Two-panel axial: CT | PSMA PET, [68Ga]Ga-PSMA-11 tracer. PET matrix 256×256, 2.7 mm in-plane voxel size.
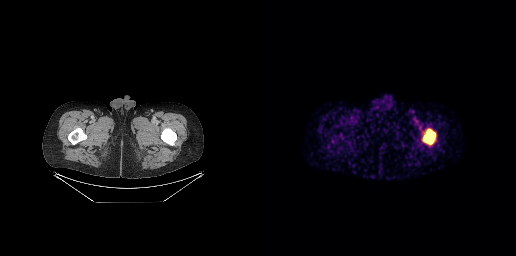
Coordinates are pixels of the whole 516×256 image, on the PET (right) panel. PSMA-avid tumor lesion bounding boxes:
| # | x0 | y0 | x1 | y1 |
|---|---|---|---|---|
| 1 | 423 | 129 | 435 | 144 |